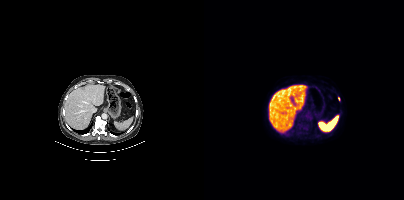
- Paired axial CT (left) and PSMA PET (right), 18F tracer
Findings: Coordinates are pixels of the whole 404×200 image, on the PET (right) panel. Small PSMA-avid focus (2 to 4 PET voxels across) near (center x, center y): (338, 98).